Left: CT. Right: PSMA PET, same axial level, 18F tracer. Acquired on Siemens Biograph mCT Flow 20. Slice 371 of 464. PET matrix 200×200, 4.1 mm in-plane voxel size.
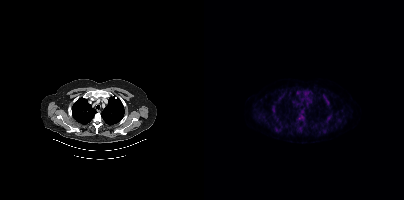
Coordinates are pixels of the whole 404×200 image, on the PET (right) panel. PSMA-avid tumor lesion bounding boxes (partial; 1 more focus not listed):
| # | x0 | y0 | x1 | y1 |
|---|---|---|---|---|
| 1 | 298 | 114 | 304 | 121 |
| 2 | 272 | 105 | 275 | 116 |
| 3 | 322 | 94 | 327 | 100 |
| 4 | 328 | 112 | 332 | 119 |
| 5 | 297 | 91 | 301 | 95 |
| 6 | 303 | 92 | 306 | 97 |
| 7 | 275 | 128 | 280 | 132 |
| 8 | 326 | 102 | 329 | 106 |
Small PSMA-avid foci (2 to 4 PET voxels across) near (center x, center y): (309, 91); (263, 116); (279, 100); (303, 89).